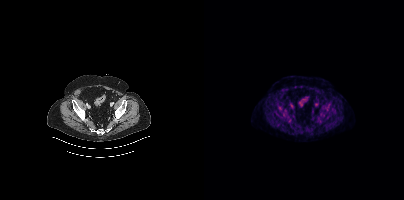
Negative for PSMA-avid disease on this slice.
modality: PSMA PET/CT | tracer: [18F]PSMA-1007 | view: axial